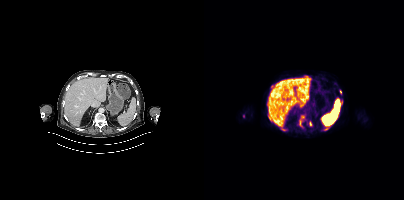
Technique: Two-panel axial: CT | PSMA PET, 18F-PSMA tracer.
Findings: Coordinates are pixels of the whole 404×200 image, on the PET (right) panel. (showing 7 of 9 foci) PSMA-avid tumor lesion bounding boxes (x1, y1, x2, y2): x1=323 y1=127 x2=328 y2=130 | x1=281 y1=127 x2=286 y2=130 | x1=341 y1=99 x2=342 y2=103. Small PSMA-avid foci (2 to 4 PET voxels across) near (center x, center y): (340, 91) | (300, 121) | (310, 124) | (300, 125).